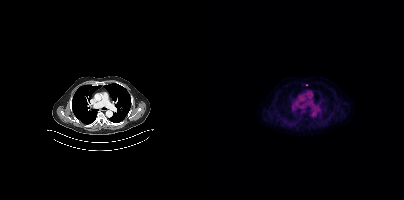
Only PSMA-avid lesion pieces thinner than 2 PET voxels on this slice (not listed).